- Left: CT. Right: PSMA PET, same axial level, [68Ga]Ga-PSMA-11 tracer
- acquired on Siemens Biograph mCT Flow 20
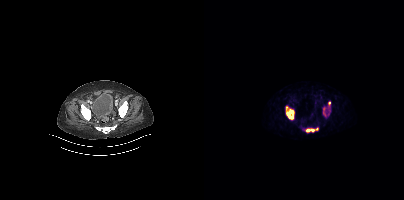
Findings: No tumor lesions annotated on this slice.